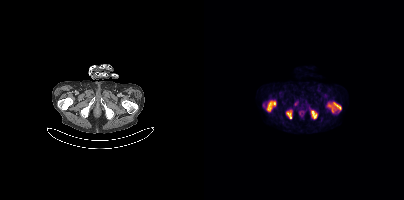
Technique: Two-panel axial: CT | PSMA PET, 18F tracer. acquired on Siemens Biograph mCT Flow 20. PET matrix 200×200, 4.1 mm in-plane voxel size.
Findings: Coordinates are pixels of the whole 404×200 image, on the PET (right) panel. PSMA-avid tumor lesion bounding boxes (x1, y1, x2, y2): x1=327 y1=102 x2=341 y2=112 | x1=267 y1=101 x2=275 y2=110 | x1=311 y1=110 x2=317 y2=118 | x1=286 y1=110 x2=291 y2=118.